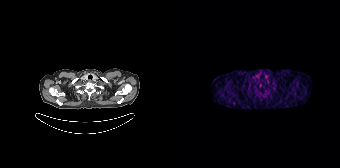
{"image_size":[340,168],"boxes_on":"pet_panel","coord_format":"x0,y0,x1,y1","psma_avid_lesions":false,"modality":"PSMA PET/CT","view":"axial","tracer":"68Ga"}